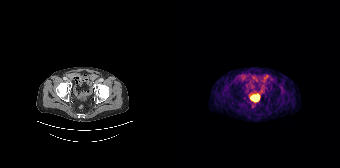
{"modality":"PSMA PET/CT","view":"axial","tracer":"[68Ga]Ga-PSMA-11","image_size":[340,168],"boxes_on":"pet_panel","coord_format":"x0,y0,x1,y1","psma_avid_lesions":false}